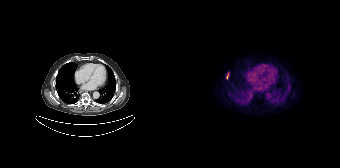
- Left: CT. Right: PSMA PET, same axial level, [18F]PSMA-1007 tracer
- slice 110 of 165
- PET matrix 168×168, 4.1 mm in-plane voxel size
Findings: Coordinates are pixels of the whole 340×168 image, on the PET (right) panel. PSMA-avid tumor lesion bounding box (x0, y0)-(x1, y1): (226, 72)-(228, 79).